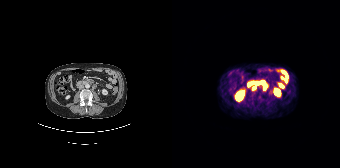
modality: PSMA PET/CT | tracer: [68Ga]Ga-PSMA-11 | view: axial
Coordinates are pixels of the whole 340×168 image, on the PET (right) panel. PSMA-avid tumor lesion bounding boxes (x0, y0)-(x1, y1): (263, 85)-(267, 90) | (254, 81)-(259, 84). Small PSMA-avid focus (2 to 4 PET voxels across) near (center x, center y): (254, 88).